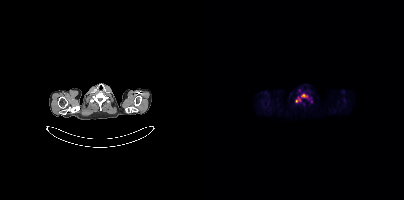
Two-panel axial: CT | PSMA PET, 18F tracer. Acquired on Siemens Biograph mCT Flow 20. Slice position z = -924 mm. PET matrix 200×200, 4.1 mm in-plane voxel size.
Coordinates are pixels of the whole 404×200 image, on the PET (right) panel. PSMA-avid tumor lesion bounding boxes:
| # | x0 | y0 | x1 | y1 |
|---|---|---|---|---|
| 1 | 295 | 93 | 308 | 102 |
Small PSMA-avid focus (2 to 4 PET voxels across) near (center x, center y): (311, 101).